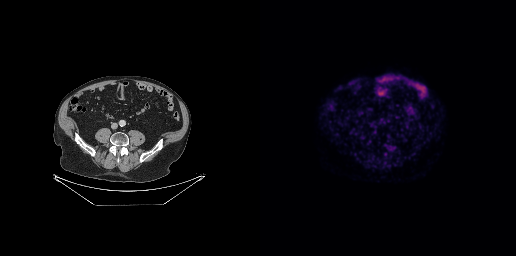
{"modality":"PSMA PET/CT","view":"axial","tracer":"[18F]PSMA-1007","image_size":[516,256],"boxes_on":"pet_panel","coord_format":"x0,y0,x1,y1","partial":true,"lesion_bboxes":[]}